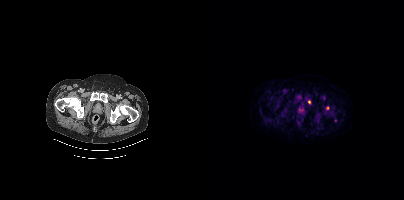
Two-panel axial: CT | PSMA PET, [18F]PSMA-1007 tracer. Acquired on Siemens Biograph mCT Flow 20. Slice 72 of 462. Coordinates are pixels of the whole 404×200 image, on the PET (right) panel. Small PSMA-avid foci (2 to 4 PET voxels across) near (center x, center y): (309, 101); (327, 108); (335, 120).